Two-panel axial: CT | PSMA PET, [18F]PSMA-1007 tracer.
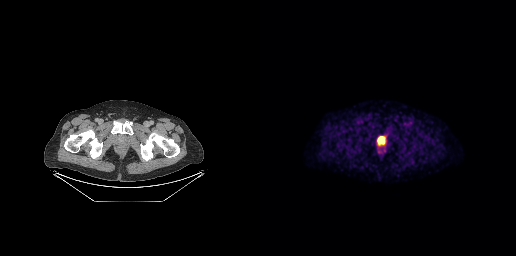
Coordinates are pixels of the whole 516×256 image, on the PET (right) panel. PSMA-avid tumor lesion bounding boxes:
| # | x0 | y0 | x1 | y1 |
|---|---|---|---|---|
| 1 | 378 | 137 | 384 | 143 |